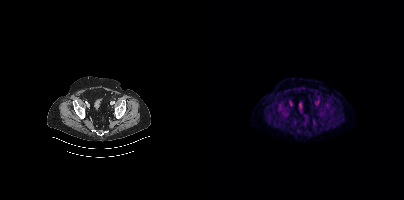
This slice has no annotated PSMA-avid lesion. Paired axial CT (left) and PSMA PET (right), 18F-PSMA tracer.